- Paired axial CT (left) and PSMA PET (right), 18F tracer
- acquired on Siemens Biograph mCT Flow 20
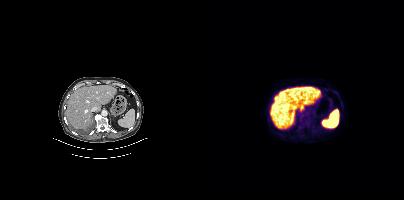
Findings: Only PSMA-avid lesion pieces thinner than 2 PET voxels on this slice (not listed).